Left: CT. Right: PSMA PET, same axial level, [68Ga]Ga-PSMA-11 tracer. PET matrix 200×200, 4.1 mm in-plane voxel size.
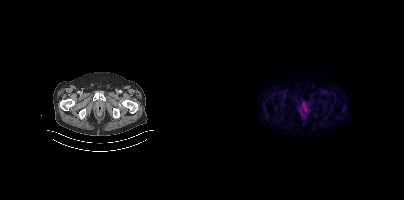
Negative for PSMA-avid disease on this slice.